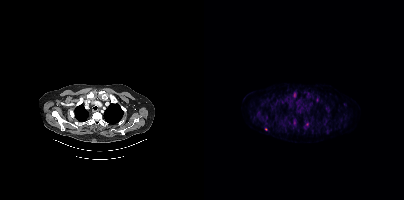
Findings: Coordinates are pixels of the whole 404×200 image, on the PET (right) panel. (showing 2 of 3 foci) PSMA-avid tumor lesion bounding box (x0,y0,x1,y1): [294,93,295,97]. Small PSMA-avid focus (2 to 4 PET voxels across) near (center x, center y): (265, 129).
Technique: Paired axial CT (left) and PSMA PET (right), 18F-PSMA tracer.